Left: CT. Right: PSMA PET, same axial level, [18F]PSMA-1007 tracer. Slice position z = -145 mm. PET matrix 200×200, 4.1 mm in-plane voxel size.
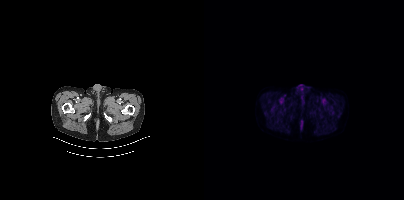
No PSMA-avid tumor lesions on this slice.